Technique: Paired axial CT (left) and PSMA PET (right), [18F]PSMA-1007 tracer. acquired on Siemens Biograph mCT Flow 20. slice 247 of 391.
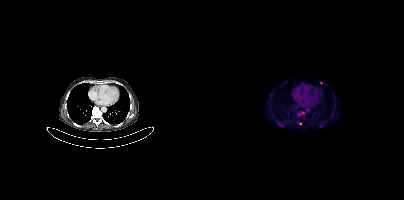
Findings: Coordinates are pixels of the whole 404×200 image, on the PET (right) panel. PSMA-avid tumor lesion bounding box (x1, y1, x2, y2): x1=277 y1=122 x2=281 y2=125. Small PSMA-avid foci (2 to 4 PET voxels across) near (center x, center y): (321, 82); (332, 114); (300, 123).